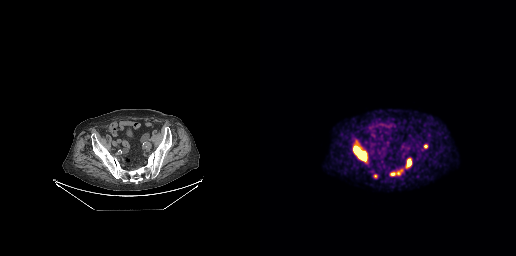
Left: CT. Right: PSMA PET, same axial level, [18F]PSMA-1007 tracer. Slice 83 of 263. PET matrix 256×256, 2.7 mm in-plane voxel size. Coordinates are pixels of the whole 516×256 image, on the PET (right) panel. PSMA-avid tumor lesion bounding boxes (x1, y1, x2, y2): x1=353 y1=146 x2=366 y2=161 | x1=406 y1=158 x2=411 y2=167 | x1=391 y1=172 x2=395 y2=175. Small PSMA-avid foci (2 to 4 PET voxels across) near (center x, center y): (425, 146) | (398, 173) | (375, 176).